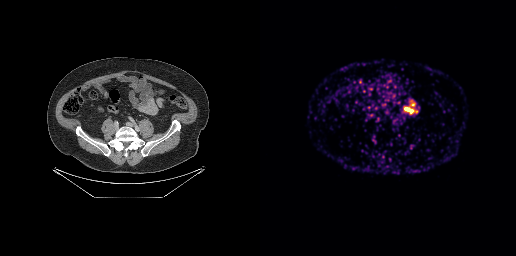
{"modality":"PSMA PET/CT","view":"axial","tracer":"68Ga-PSMA","image_size":[516,256],"boxes_on":"pet_panel","coord_format":"x0,y0,x1,y1","psma_avid_lesions":false}